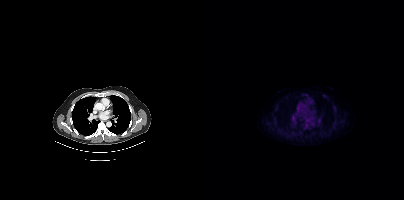
This slice has no annotated PSMA-avid lesion. Left: CT. Right: PSMA PET, same axial level, 18F-PSMA tracer. Acquired on Siemens Biograph mCT Flow 20. Slice position z = -585 mm.